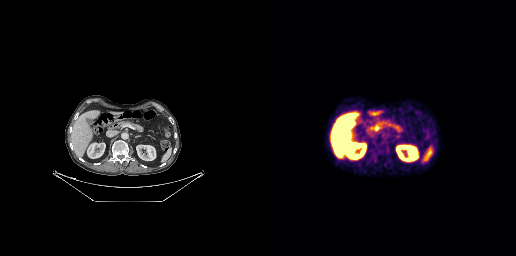
Findings: Negative for PSMA-avid disease on this slice.
- Paired axial CT (left) and PSMA PET (right), 18F tracer
- slice 141 of 263